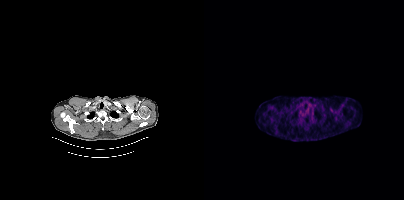
Paired axial CT (left) and PSMA PET (right), 18F tracer. Slice 362 of 448. No tumor lesions annotated on this slice.